- Paired axial CT (left) and PSMA PET (right), 18F-PSMA tracer
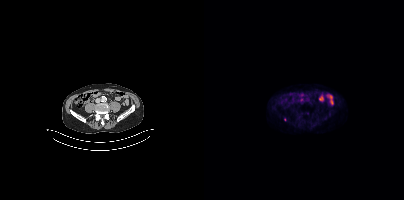
Findings: Coordinates are pixels of the whole 404×200 image, on the PET (right) panel. Small PSMA-avid focus (2 to 4 PET voxels across) near (center x, center y): (284, 119).